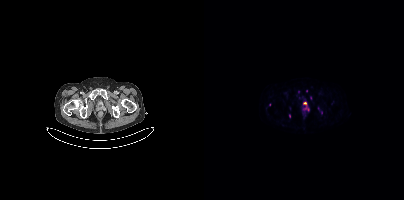
{"modality":"PSMA PET/CT","view":"axial","tracer":"68Ga-PSMA","image_size":[404,200],"boxes_on":"pet_panel","coord_format":"x0,y0,x1,y1","partial":true,"lesion_bboxes":[[303,102,308,110]],"small_foci_centers":[[289,116],[321,111],[269,104]]}